Two-panel axial: CT | PSMA PET, 18F-PSMA tracer. Slice 198 of 425.
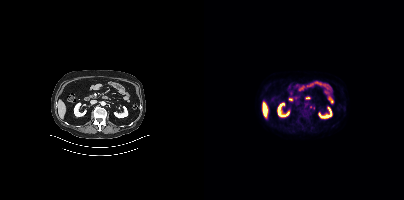
Coordinates are pixels of the whole 404×200 image, on the PET (right) panel. (showing 1 of 2 foci) Small PSMA-avid focus (2 to 4 PET voxels across) near (center x, center y): (310, 106).